Paired axial CT (left) and PSMA PET (right), 18F-PSMA tracer. Acquired on Siemens Biograph mCT Flow 20.
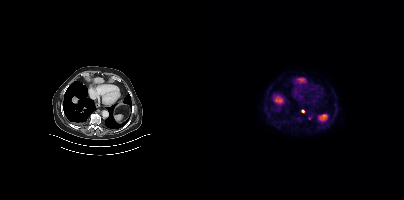
Coordinates are pixels of the whole 404×200 image, on the PET (right) panel. Small PSMA-avid focus (2 to 4 PET voxels across) near (center x, center y): (302, 111).